Paired axial CT (left) and PSMA PET (right), 18F-PSMA tracer. Acquired on Siemens Biograph mCT Flow 20. PET matrix 200×200, 4.1 mm in-plane voxel size.
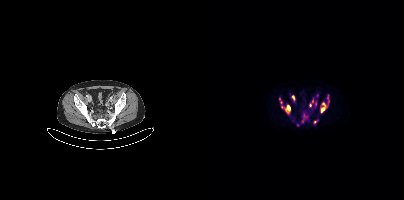
Coordinates are pixels of the whole 404×200 image, on the PET (right) panel. PSMA-avid tumor lesion bounding boxes (x1, y1, x2, y2): x1=321 y1=103 x2=325 y2=111 | x1=285 y1=105 x2=290 y2=112 | x1=279 y1=99 x2=283 y2=106 | x1=291 y1=95 x2=295 y2=101 | x1=302 y1=115 x2=307 y2=122 | x1=327 y1=94 x2=328 y2=100. Small PSMA-avid foci (2 to 4 PET voxels across) near (center x, center y): (315, 103) | (315, 122) | (312, 101) | (310, 105) | (297, 124).